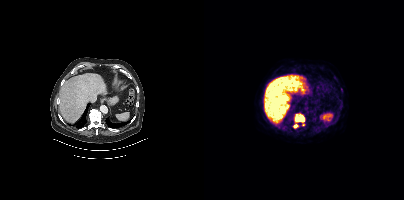
Coordinates are pixels of the whole 404×200 image, on the PET (right) panel. PSMA-avid tumor lesion bounding boxes (x1, y1, x2, y2): x1=294 y1=113 x2=304 y2=122; x1=293 y1=124 x2=298 y2=128. Small PSMA-avid focus (2 to 4 PET voxels across) near (center x, center y): (303, 124).